Left: CT. Right: PSMA PET, same axial level, 18F tracer. Slice 128 of 165.
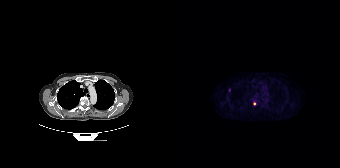
Coordinates are pixels of the whole 340×168 image, on the PET (right) panel. Small PSMA-avid foci (2 to 4 PET voxels across) near (center x, center y): (254, 103) / (229, 90).